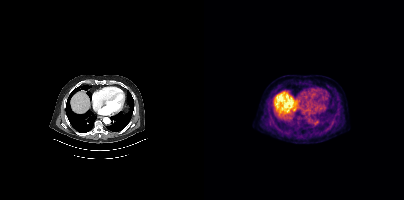
{"image_size":[404,200],"boxes_on":"pet_panel","coord_format":"x0,y0,x1,y1","lesion_bboxes":[],"small_foci_centers":[[317,132]],"modality":"PSMA PET/CT","view":"axial","tracer":"[18F]PSMA-1007"}